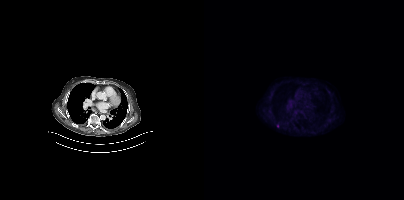
Findings: Coordinates are pixels of the whole 404×200 image, on the PET (right) panel. Small PSMA-avid focus (2 to 4 PET voxels across) near (center x, center y): (277, 125).
Technique: Two-panel axial: CT | PSMA PET, 18F tracer. acquired on Siemens Biograph mCT Flow 20.